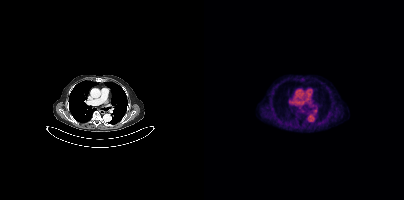
{"image_size":[404,200],"boxes_on":"pet_panel","coord_format":"x0,y0,x1,y1","lesion_bboxes":[],"small_foci_centers":[[299,107]],"modality":"PSMA PET/CT","view":"axial","tracer":"[18F]PSMA-1007"}